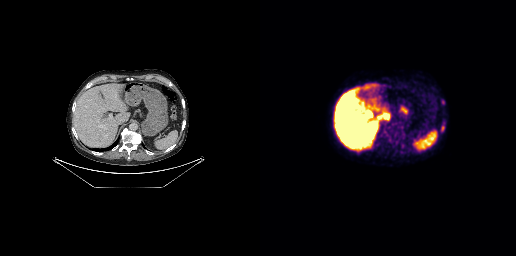
- Left: CT. Right: PSMA PET, same axial level, 18F tracer
- slice position z = -334 mm
- PET matrix 256×256, 2.7 mm in-plane voxel size
Findings: Coordinates are pixels of the whole 516×256 image, on the PET (right) panel. PSMA-avid tumor lesion bounding boxes (x0, y0)-(x1, y1): (441, 125)-(444, 131) | (441, 99)-(444, 104). Small PSMA-avid focus (2 to 4 PET voxels across) near (center x, center y): (357, 151).